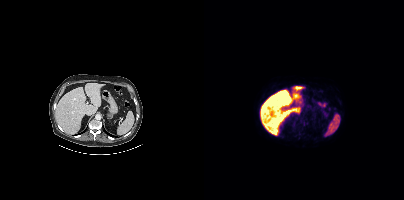
Findings: No PSMA-avid tumor lesions on this slice.
- Two-panel axial: CT | PSMA PET, 18F tracer
- acquired on Siemens Biograph mCT Flow 20